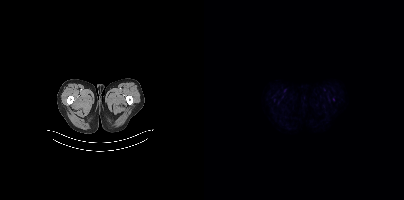
Two-panel axial: CT | PSMA PET, [18F]PSMA-1007 tracer. No PSMA-avid tumor lesions on this slice.